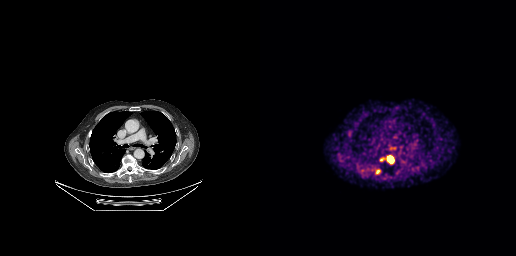
{"modality":"PSMA PET/CT","view":"axial","tracer":"68Ga","image_size":[516,256],"boxes_on":"pet_panel","coord_format":"x0,y0,x1,y1","lesion_bboxes":[[388,156,393,162],[375,169,380,174],[380,157,385,161]],"small_foci_centers":[[364,174],[350,133],[396,173]]}